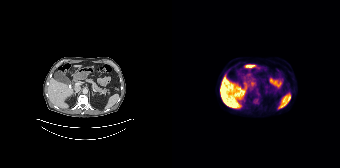
This slice has no annotated PSMA-avid lesion. Left: CT. Right: PSMA PET, same axial level, [18F]PSMA-1007 tracer. Slice position z = -1001 mm.